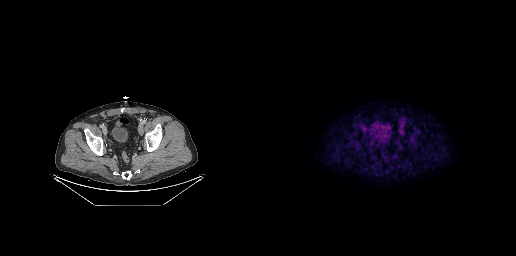
- Paired axial CT (left) and PSMA PET (right), [18F]PSMA-1007 tracer
- PET matrix 256×256, 2.7 mm in-plane voxel size
Findings: No PSMA-avid tumor lesions on this slice.